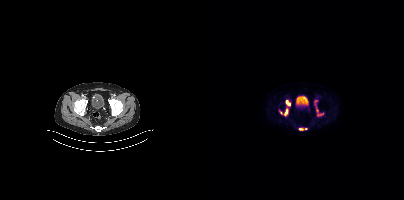
Findings: Coordinates are pixels of the whole 404×200 image, on the PET (right) panel. PSMA-avid tumor lesion bounding boxes (x0, y0)-(x1, y1): (314, 100)-(323, 116); (285, 100)-(290, 106); (284, 108)-(288, 115); (299, 128)-(307, 130). Small PSMA-avid focus (2 to 4 PET voxels across) near (center x, center y): (280, 112).
Technique: Two-panel axial: CT | PSMA PET, [18F]PSMA-1007 tracer. slice 84 of 395. PET matrix 200×200, 4.1 mm in-plane voxel size.